- face de-identified by blanking a block of the head
- Paired axial CT (left) and PSMA PET (right), 18F tracer
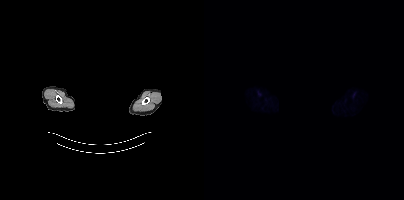
Findings: No PSMA-avid tumor lesions on this slice.